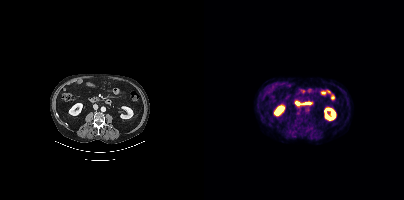
Left: CT. Right: PSMA PET, same axial level, [18F]PSMA-1007 tracer. Slice 163 of 403. PET matrix 200×200, 4.1 mm in-plane voxel size. Negative for PSMA-avid disease on this slice.